Left: CT. Right: PSMA PET, same axial level, 18F-PSMA tracer. PET matrix 256×256, 2.7 mm in-plane voxel size.
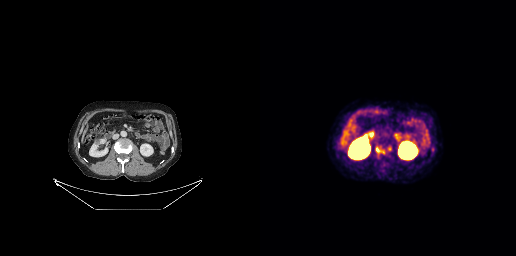
Coordinates are pixels of the whole 516×256 image, on the PET (right) panel. PSMA-avid tumor lesion bounding boxes (partial; 1 more focus not listed):
| # | x0 | y0 | x1 | y1 |
|---|---|---|---|---|
| 1 | 376 | 147 | 384 | 153 |